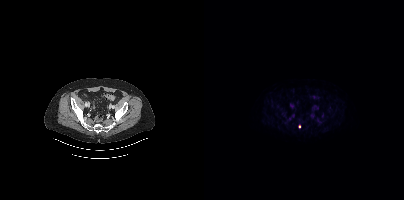
{"image_size":[404,200],"boxes_on":"pet_panel","coord_format":"x0,y0,x1,y1","lesion_bboxes":[],"small_foci_centers":[[299,126]],"modality":"PSMA PET/CT","view":"axial","tracer":"18F"}